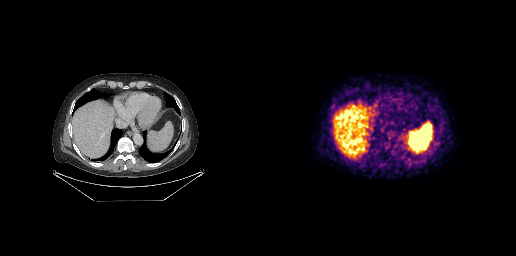
Two-panel axial: CT | PSMA PET, [68Ga]Ga-PSMA-11 tracer. Slice position z = -516 mm. PET matrix 256×256, 2.7 mm in-plane voxel size. This slice has no annotated PSMA-avid lesion.